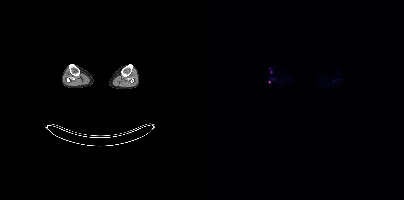
{"image_size":[404,200],"boxes_on":"pet_panel","coord_format":"x0,y0,x1,y1","lesion_bboxes":[],"small_foci_centers":[[269,81]],"modality":"PSMA PET/CT","view":"axial","tracer":"18F"}